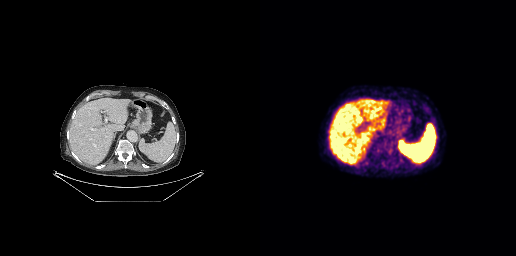
modality: PSMA PET/CT | tracer: 18F | view: axial | PET matrix: 256×256
No PSMA-avid tumor lesions on this slice.